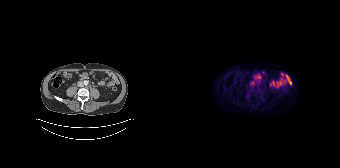
modality: PSMA PET/CT | tracer: 18F-PSMA | view: axial
No tumor lesions annotated on this slice.